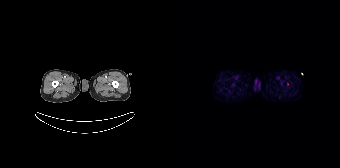
Coordinates are pixels of the whole 340×168 image, on the PET (right) panel. Small PSMA-avid focus (2 to 4 PET voxels across) near (center x, center y): (287, 84). Two-panel axial: CT | PSMA PET, [68Ga]Ga-PSMA-11 tracer. PET matrix 168×168, 4.1 mm in-plane voxel size.